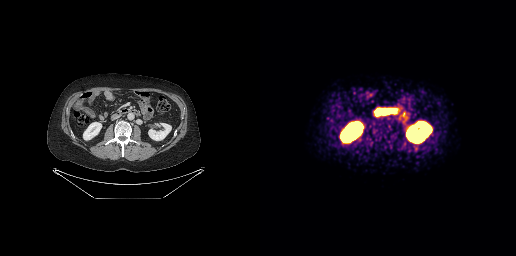
{"modality":"PSMA PET/CT","view":"axial","tracer":"68Ga-PSMA","image_size":[516,256],"boxes_on":"pet_panel","coord_format":"x0,y0,x1,y1","psma_avid_lesions":false}